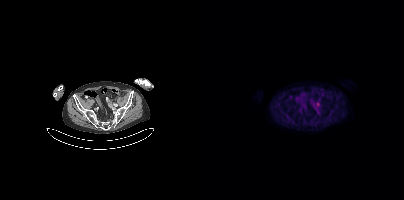
Technique: Two-panel axial: CT | PSMA PET, 18F-PSMA tracer. acquired on Siemens Biograph mCT Flow 20.
Findings: Coordinates are pixels of the whole 404×200 image, on the PET (right) panel. Small PSMA-avid focus (2 to 4 PET voxels across) near (center x, center y): (317, 103).